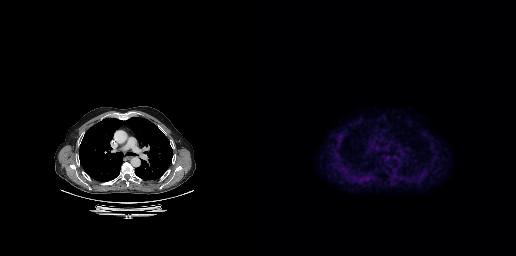
{"modality":"PSMA PET/CT","view":"axial","tracer":"18F","image_size":[516,256],"boxes_on":"pet_panel","coord_format":"x0,y0,x1,y1","psma_avid_lesions":false}